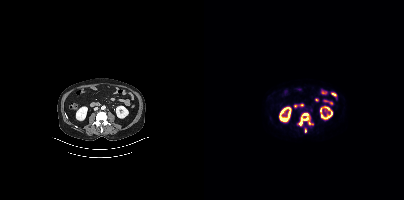
Technique: Paired axial CT (left) and PSMA PET (right), 18F-PSMA tracer.
Findings: Coordinates are pixels of the whole 404×200 image, on the PET (right) panel. (showing 2 of 3 foci) PSMA-avid tumor lesion bounding box (x0,y0,x1,y1): [299,113,310,125]. Small PSMA-avid focus (2 to 4 PET voxels across) near (center x, center y): (305, 130).